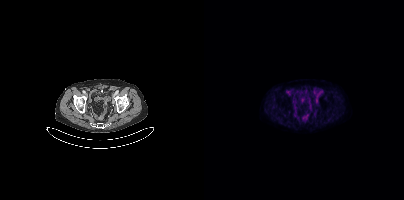
No PSMA-avid tumor lesions on this slice. Paired axial CT (left) and PSMA PET (right), [18F]PSMA-1007 tracer.